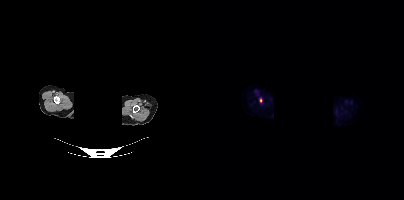
- face de-identified by blanking a block of the head
- Left: CT. Right: PSMA PET, same axial level, [18F]PSMA-1007 tracer
- slice 333 of 381
Findings: Coordinates are pixels of the whole 404×200 image, on the PET (right) panel. PSMA-avid tumor lesion bounding box (x0,y0,x1,y1): [260,98,262,102].